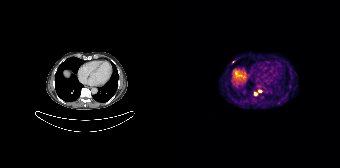
Coordinates are pixels of the whole 340×168 image, on the PET (right) panel. (showing 2 of 3 foci) Small PSMA-avid foci (2 to 4 PET voxels across) near (center x, center y): (255, 94); (233, 62).
modality: PSMA PET/CT | tracer: 68Ga-PSMA | view: axial